Left: CT. Right: PSMA PET, same axial level, 18F tracer. Acquired on Siemens Biograph mCT Flow 20. PET matrix 200×200, 4.1 mm in-plane voxel size.
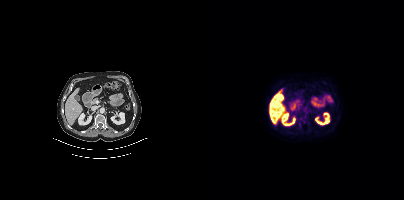
No PSMA-avid tumor lesions on this slice.